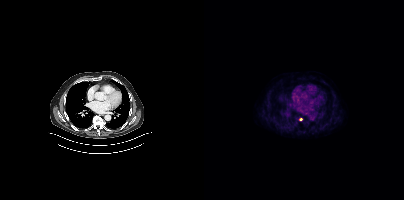
{"image_size":[404,200],"boxes_on":"pet_panel","coord_format":"x0,y0,x1,y1","lesion_bboxes":[],"small_foci_centers":[[301,119]],"modality":"PSMA PET/CT","view":"axial","tracer":"18F-PSMA"}